Technique: Paired axial CT (left) and PSMA PET (right), 18F-PSMA tracer. slice 225 of 429. PET matrix 200×200, 4.1 mm in-plane voxel size.
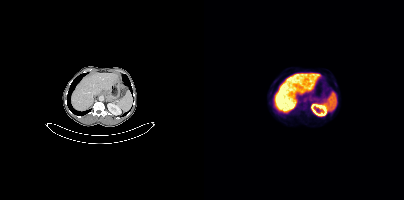
Findings: No PSMA-avid tumor lesions on this slice.